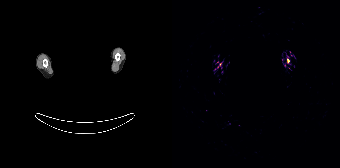
- Left: CT. Right: PSMA PET, same axial level, 68Ga-PSMA tracer
- slice position z = -580 mm
- PET matrix 168×168, 4.1 mm in-plane voxel size
- a rectangular block over the head has been blanked out for de-identification
Findings: Coordinates are pixels of the whole 340×168 image, on the PET (right) panel. Small PSMA-avid focus (2 to 4 PET voxels across) near (center x, center y): (288, 60).